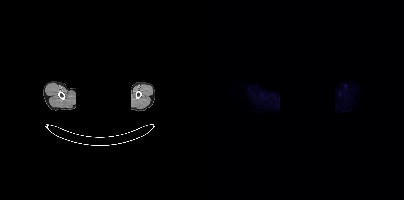
{"modality":"PSMA PET/CT","view":"axial","tracer":"[18F]PSMA-1007","image_size":[404,200],"boxes_on":"pet_panel","coord_format":"x0,y0,x1,y1","deidentification":"face masked with black rectangle","psma_avid_lesions":false}